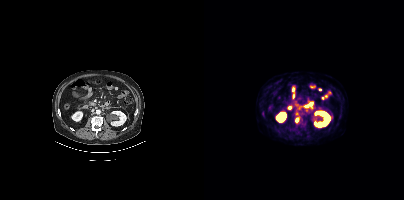
Technique: Paired axial CT (left) and PSMA PET (right), 18F-PSMA tracer. acquired on Siemens Biograph mCT Flow 20. slice 207 of 448.
Findings: Coordinates are pixels of the whole 404×200 image, on the PET (right) panel. PSMA-avid tumor lesion bounding box (x0, y0)-(x1, y1): (296, 118)-(298, 122). Small PSMA-avid focus (2 to 4 PET voxels across) near (center x, center y): (296, 114).